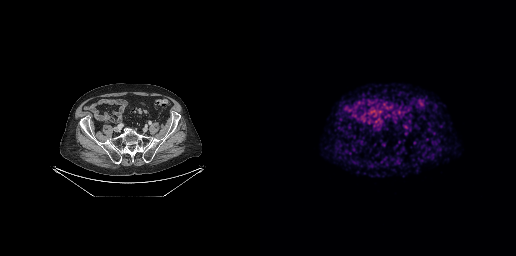
Findings: No tumor lesions annotated on this slice.
Technique: Two-panel axial: CT | PSMA PET, 68Ga tracer. acquired on GE Discovery 690.